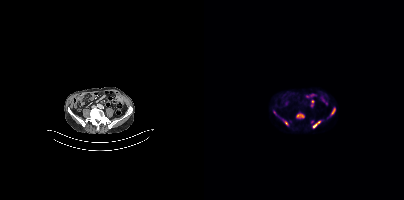
- Two-panel axial: CT | PSMA PET, 18F tracer
- slice 130 of 375
- PET matrix 200×200, 4.1 mm in-plane voxel size
Findings: Coordinates are pixels of the whole 404×200 image, on the PET (right) panel. PSMA-avid tumor lesion bounding boxes (x0, y0)-(x1, y1): (312, 120)-(321, 128) | (296, 113)-(304, 118) | (330, 107)-(335, 116) | (282, 119)-(287, 125). Small PSMA-avid foci (2 to 4 PET voxels across) near (center x, center y): (274, 112) | (312, 121).